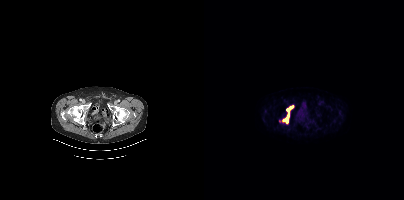
- Two-panel axial: CT | PSMA PET, 18F-PSMA tracer
- PET matrix 200×200, 4.1 mm in-plane voxel size
Findings: Coordinates are pixels of the whole 404×200 image, on the PET (right) panel. PSMA-avid tumor lesion bounding box (x1, y1, x2, y2): x1=283 y1=105 x2=293 y2=122. Small PSMA-avid focus (2 to 4 PET voxels across) near (center x, center y): (280, 120).